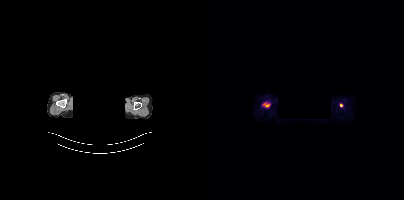
- Paired axial CT (left) and PSMA PET (right), [18F]PSMA-1007 tracer
- facial anatomy redacted by setting a rectangular region of the head to black
Findings: Coordinates are pixels of the whole 404×200 image, on the PET (right) panel. PSMA-avid tumor lesion bounding boxes (x1, y1, x2, y2): x1=263 y1=102 x2=270 y2=107 / x1=340 y1=103 x2=343 y2=107.